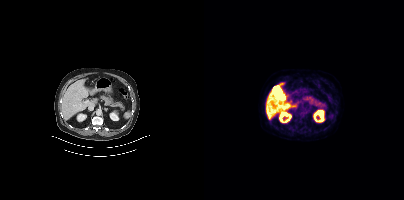
Findings: This slice has no annotated PSMA-avid lesion.
- Left: CT. Right: PSMA PET, same axial level, 18F tracer
- acquired on Siemens Biograph mCT Flow 20
- PET matrix 200×200, 4.1 mm in-plane voxel size